Left: CT. Right: PSMA PET, same axial level, [68Ga]Ga-PSMA-11 tracer. Acquired on Siemens Biograph 64-4R TruePoint. PET matrix 168×168, 4.1 mm in-plane voxel size.
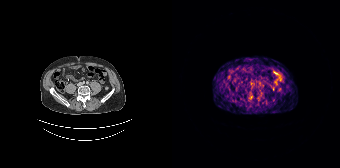
Coordinates are pixels of the whole 340×168 image, on the PET (right) panel. Small PSMA-avid focus (2 to 4 PET voxels across) near (center x, center y): (251, 92).